modality: PSMA PET/CT | tracer: 18F-PSMA | view: axial
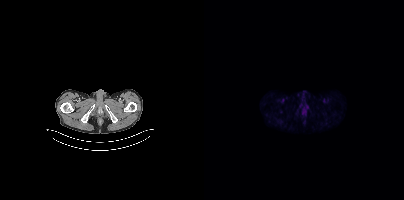
This slice has no annotated PSMA-avid lesion.